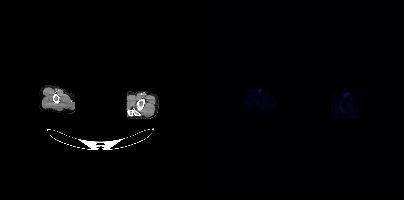
{"modality":"PSMA PET/CT","view":"axial","tracer":"18F-PSMA","image_size":[404,200],"boxes_on":"pet_panel","coord_format":"x0,y0,x1,y1","redaction":"head region blanked (face removed)","psma_avid_lesions":false}